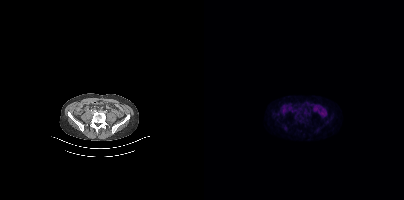
Negative for PSMA-avid disease on this slice.